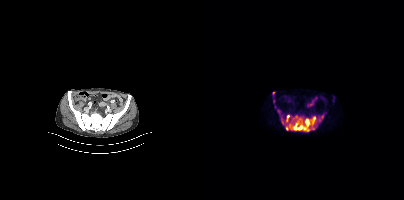
Coordinates are pixels of the whole 404×200 image, on the PET (right) panel. (showing 5 of 7 foci) PSMA-avid tumor lesion bounding boxes (x1, y1, x2, y2): x1=286 y1=114 x2=323 y2=131; x1=286 y1=114 x2=290 y2=122; x1=277 y1=109 x2=280 y2=115; x1=281 y1=118 x2=283 y2=124. Small PSMA-avid focus (2 to 4 PET voxels across) near (center x, center y): (273, 93).
modality: PSMA PET/CT | tracer: 18F | view: axial